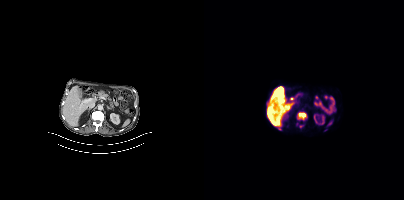
Paired axial CT (left) and PSMA PET (right), 18F tracer. Slice 196 of 387. PET matrix 200×200, 4.1 mm in-plane voxel size. Coordinates are pixels of the whole 404×200 image, on the PET (right) panel. PSMA-avid tumor lesion bounding box (x1, y1, x2, y2): x1=298 y1=112 x2=306 y2=119. Small PSMA-avid focus (2 to 4 PET voxels across) near (center x, center y): (278, 127).